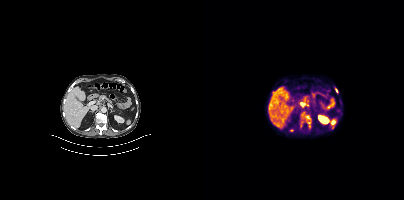
modality: PSMA PET/CT | tracer: 18F-PSMA | view: axial | PET matrix: 200×200
Coordinates are pixels of the whole 404×200 image, on the PET (right) panel. PSMA-avid tumor lesion bounding boxes (x1, y1, x2, y2): x1=300 y1=113 x2=311 y2=128 / x1=335 y1=88 x2=337 y2=92. Small PSMA-avid focus (2 to 4 PET voxels across) near (center x, center y): (291, 130).